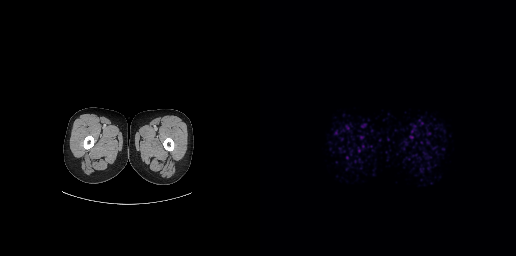
This slice has no annotated PSMA-avid lesion.